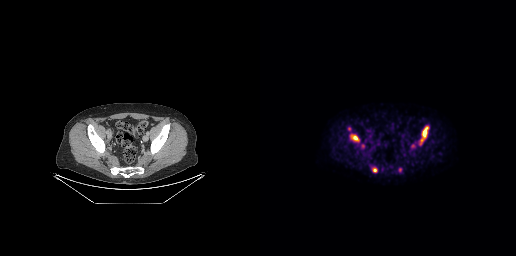
- Two-panel axial: CT | PSMA PET, [18F]PSMA-1007 tracer
- acquired on GE Discovery 690
- PET matrix 256×256, 2.7 mm in-plane voxel size
Findings: Coordinates are pixels of the whole 516×256 image, on the PET (right) panel. PSMA-avid tumor lesion bounding boxes (x0,y0,x1,y1): [419,126,429,145] [350,133,359,142] [372,167,377,172]. Small PSMA-avid foci (2 to 4 PET voxels across) near (center x, center y): (349, 128) (363, 146) (400, 169) (412, 145).